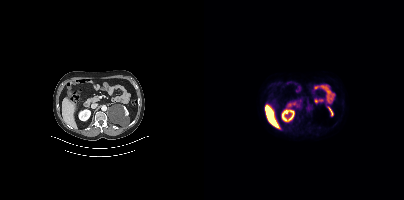
Technique: Two-panel axial: CT | PSMA PET, [18F]PSMA-1007 tracer. slice 212 of 442. PET matrix 200×200, 4.1 mm in-plane voxel size.
Findings: This slice has no annotated PSMA-avid lesion.